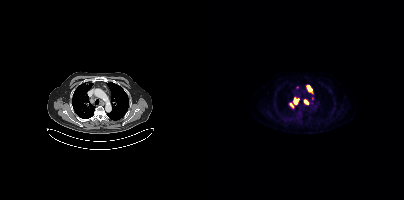
Coordinates are pixels of the whole 404×200 image, on the PET (right) panel. PSMA-avid tumor lesion bounding boxes (x0, y0)-(x1, y1): (294, 99)-(298, 103); (304, 100)-(308, 104).